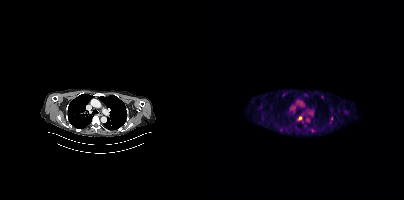
Coordinates are pixels of the whole 404×200 image, on the PET (right) panel. (showing 4 of 5 foci) PSMA-avid tumor lesion bounding boxes (x0, y0)-(x1, y1): (297, 116)-(302, 120); (282, 92)-(286, 96). Small PSMA-avid foci (2 to 4 PET voxels across) near (center x, center y): (331, 118); (280, 129).